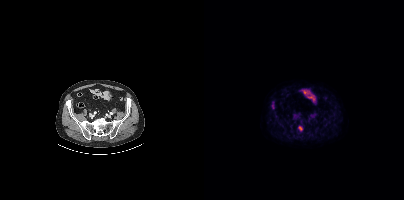
Two-panel axial: CT | PSMA PET, 18F tracer. Coordinates are pixels of the whole 404×200 image, on the PET (right) panel. PSMA-avid tumor lesion bounding box (x0,y0,x1,y1): [298,126,302,130].